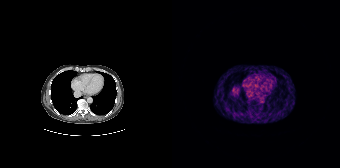
Technique: Two-panel axial: CT | PSMA PET, [68Ga]Ga-PSMA-11 tracer. slice position z = -494 mm. PET matrix 168×168, 4.1 mm in-plane voxel size.
Findings: Negative for PSMA-avid disease on this slice.